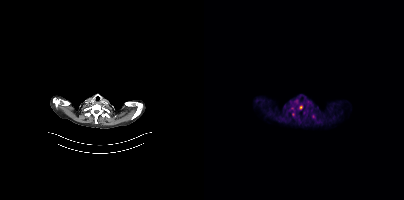
{"modality":"PSMA PET/CT","view":"axial","tracer":"[18F]PSMA-1007","image_size":[404,200],"boxes_on":"pet_panel","coord_format":"x0,y0,x1,y1","partial":true,"lesion_bboxes":[],"small_foci_centers":[[300,107]]}